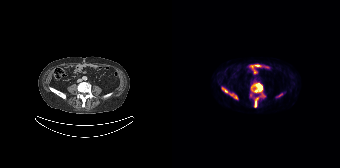
{"modality":"PSMA PET/CT","view":"axial","tracer":"18F-PSMA","image_size":[340,168],"boxes_on":"pet_panel","coord_format":"x0,y0,x1,y1","partial":true,"lesion_bboxes":[[251,83,265,96],[222,87,237,99],[254,97,258,107]],"small_foci_centers":[[280,95]]}